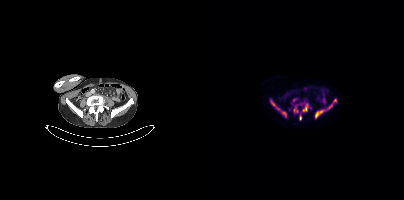
Left: CT. Right: PSMA PET, same axial level, 18F tracer.
Coordinates are pixels of the whole 404×200 image, on the PET (right) panel. PSMA-avid tumor lesion bounding boxes (partial; 1 more focus not listed):
| # | x0 | y0 | x1 | y1 |
|---|---|---|---|---|
| 1 | 271 | 101 | 286 | 116 |
| 2 | 315 | 110 | 325 | 118 |
| 3 | 328 | 98 | 336 | 108 |
| 4 | 302 | 104 | 308 | 111 |
| 5 | 294 | 108 | 297 | 112 |
Small PSMA-avid focus (2 to 4 PET voxels across) near (center x, center y): (300, 117).